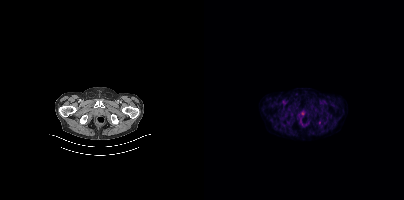
Coordinates are pixels of the whole 404×200 image, on the PET (right) panel. Small PSMA-avid focus (2 to 4 PET voxels across) near (center x, center y): (319, 122).